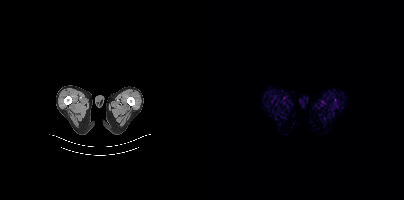
modality: PSMA PET/CT | tracer: 18F-PSMA | view: axial | PET matrix: 200×200
Negative for PSMA-avid disease on this slice.